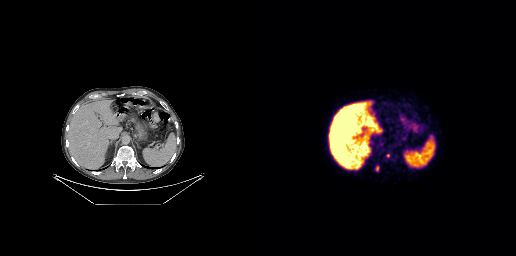
Left: CT. Right: PSMA PET, same axial level, 18F tracer. Acquired on GE Discovery 690. Coordinates are pixels of the whole 516×256 image, on the PET (right) panel. PSMA-avid tumor lesion bounding box (x1, y1, x2, y2): x1=375 y1=165 x2=379 y2=171. Small PSMA-avid focus (2 to 4 PET voxels across) near (center x, center y): (387, 155).